Left: CT. Right: PSMA PET, same axial level, 18F-PSMA tracer. Slice position z = -674 mm.
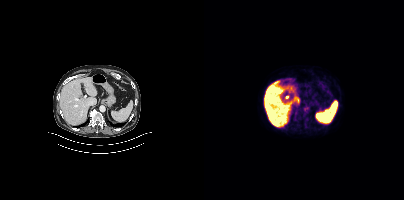
No tumor lesions annotated on this slice.